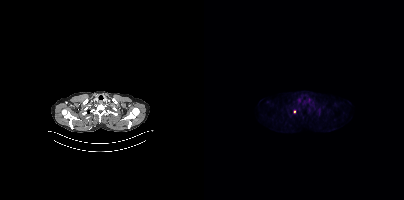
Two-panel axial: CT | PSMA PET, 18F-PSMA tracer. Slice position z = -340 mm. PET matrix 200×200, 4.1 mm in-plane voxel size. Coordinates are pixels of the whole 404×200 image, on the PET (right) panel. Small PSMA-avid focus (2 to 4 PET voxels across) near (center x, center y): (294, 111).